Two-panel axial: CT | PSMA PET, [18F]PSMA-1007 tracer. Acquired on Siemens Biograph mCT Flow 20. Slice position z = -274 mm. PET matrix 200×200, 4.1 mm in-plane voxel size.
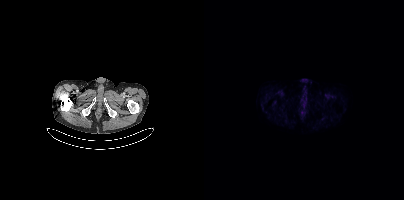
No tumor lesions annotated on this slice.